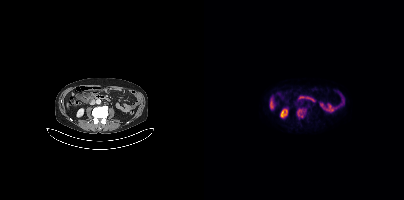
{"modality":"PSMA PET/CT","view":"axial","tracer":"18F-PSMA","image_size":[404,200],"boxes_on":"pet_panel","coord_format":"x0,y0,x1,y1","lesion_bboxes":[[297,108,306,118]]}